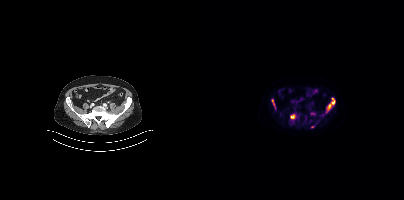
{"modality":"PSMA PET/CT","view":"axial","tracer":"18F-PSMA","image_size":[404,200],"boxes_on":"pet_panel","coord_format":"x0,y0,x1,y1","lesion_bboxes":[[326,98,335,112],[290,114,296,118],[272,99,275,109],[311,113,315,114]],"small_foci_centers":[[312,126]]}